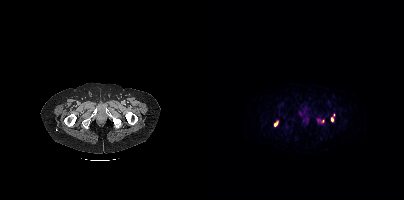
{"modality":"PSMA PET/CT","view":"axial","tracer":"68Ga","image_size":[404,200],"boxes_on":"pet_panel","coord_format":"x0,y0,x1,y1","partial":true,"lesion_bboxes":[[318,119,324,123],[274,121,278,126],[331,117,333,121]]}